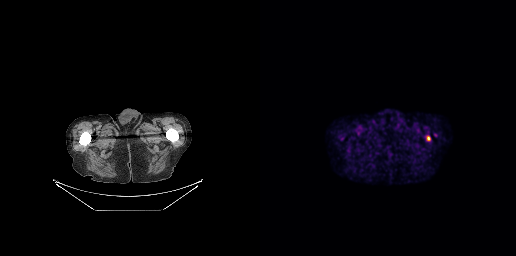
{"modality":"PSMA PET/CT","view":"axial","tracer":"18F-PSMA","image_size":[516,256],"boxes_on":"pet_panel","coord_format":"x0,y0,x1,y1","lesion_bboxes":[],"small_foci_centers":[[428,138]]}